modality: PSMA PET/CT | tracer: 18F | view: axial
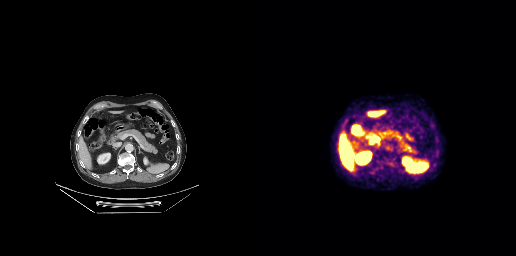
No PSMA-avid tumor lesions on this slice.